modality: PSMA PET/CT | tracer: [18F]PSMA-1007 | view: axial
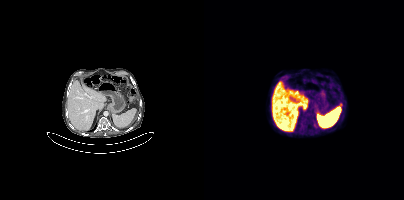
Coordinates are pixels of the whole 404×200 image, on the PET (right) panel. PSMA-avid tumor lesion bounding box (x1, y1, x2, y2): x1=314 y1=123 x2=317 y2=128.